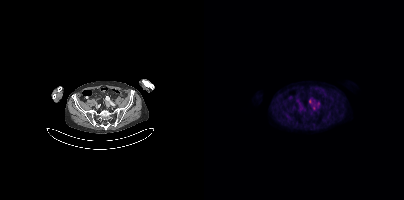
Coordinates are pixels of the whole 404×200 image, on the PET (right) panel. PSMA-avid tumor lesion bounding box (x0,y0,x1,y1): [317,101,320,105]. Small PSMA-avid foci (2 to 4 PET voxels across) near (center x, center y): (310, 100) (314, 108) (318, 107).